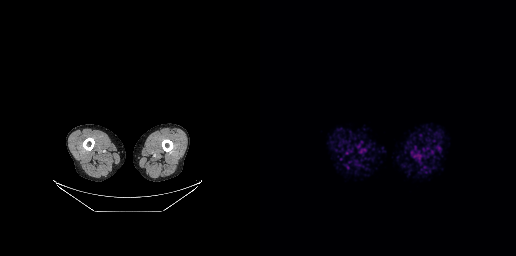
No tumor lesions annotated on this slice.
modality: PSMA PET/CT | tracer: [18F]PSMA-1007 | view: axial